modality: PSMA PET/CT | tracer: [18F]PSMA-1007 | view: axial
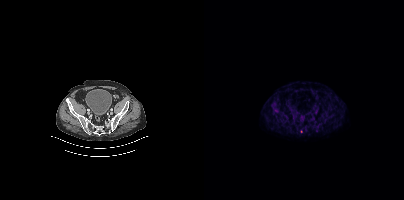
Coordinates are pixels of the whole 404×200 image, on the PET (right) panel. Small PSMA-avid focus (2 to 4 PET voxels across) near (center x, center y): (301, 131).